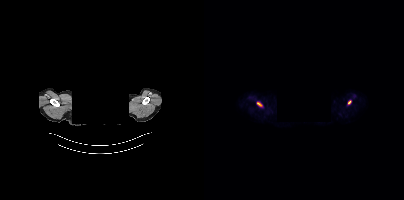
Technique: Paired axial CT (left) and PSMA PET (right), 18F tracer. acquired on Siemens Biograph mCT Flow 20. slice 375 of 429.
Note: The face region was removed for patient privacy by blanking a rectangle over the head.
Findings: Coordinates are pixels of the whole 404×200 image, on the PET (right) panel. PSMA-avid tumor lesion bounding box (x0,y0,x1,y1): [257,102,261,106]. Small PSMA-avid focus (2 to 4 PET voxels across) near (center x, center y): (349, 102).